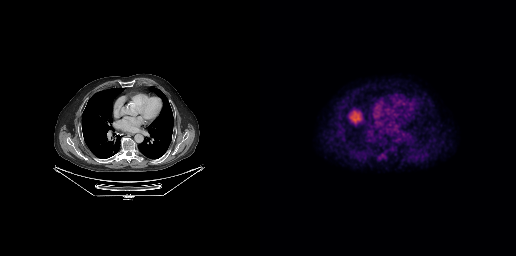
{"image_size":[516,256],"boxes_on":"pet_panel","coord_format":"x0,y0,x1,y1","psma_avid_lesions":false,"modality":"PSMA PET/CT","view":"axial","tracer":"18F-PSMA"}